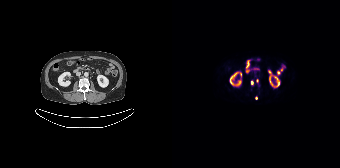
Coordinates are pixels of the whole 340×168 image, on the PET (right) panel. (showing 2 of 3 foci) Small PSMA-avid foci (2 to 4 PET voxels across) near (center x, center y): (252, 82); (256, 97).